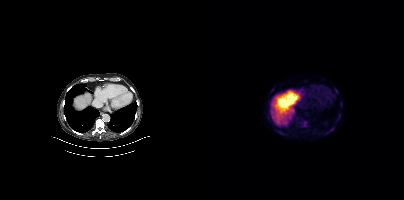
Coordinates are pixels of the whole 404×200 image, on the PET (right) panel. (showing 2 of 3 foci) PSMA-avid tumor lesion bounding box (x1, y1, x2, y2): x1=338 y1=114 x2=340 y2=119. Small PSMA-avid focus (2 to 4 PET voxels across) near (center x, center y): (333, 128).
modality: PSMA PET/CT | tracer: [18F]PSMA-1007 | view: axial | PET matrix: 200×200